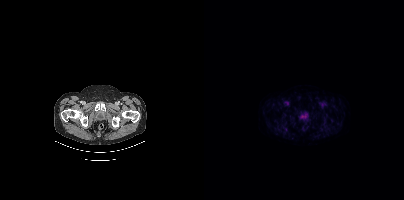
Negative for PSMA-avid disease on this slice. Two-panel axial: CT | PSMA PET, [18F]PSMA-1007 tracer. Slice position z = -1579 mm.